Technique: Two-panel axial: CT | PSMA PET, 18F-PSMA tracer. acquired on Siemens Biograph mCT Flow 20. slice 228 of 444.
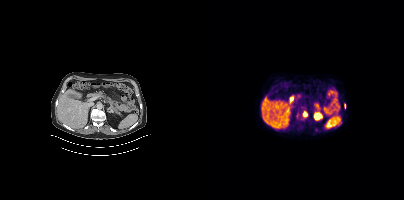
Findings: Coordinates are pixels of the whole 404×200 image, on the PET (right) panel. Small PSMA-avid focus (2 to 4 PET voxels across) near (center x, center y): (305, 114).